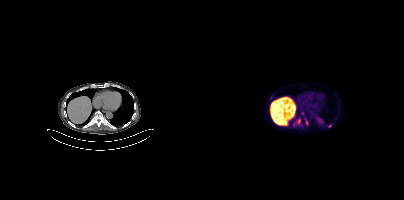
Coordinates are pixels of the whole 404×200 image, on the PET (right) panel. (showing 3 of 4 foci) PSMA-avid tumor lesion bounding boxes (x1, y1, x2, y2): x1=293 y1=119 x2=302 y2=127; x1=304 y1=119 x2=308 y2=124. Small PSMA-avid focus (2 to 4 PET voxels across) near (center x, center y): (330, 126). Left: CT. Right: PSMA PET, same axial level, 18F-PSMA tracer. Acquired on Siemens Biograph mCT Flow 20. Slice position z = -632 mm. PET matrix 200×200, 4.1 mm in-plane voxel size.